Two-panel axial: CT | PSMA PET, 18F tracer. Acquired on Siemens Biograph mCT Flow 20. PET matrix 200×200, 4.1 mm in-plane voxel size.
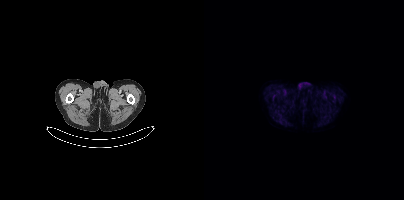
Negative for PSMA-avid disease on this slice.